Technique: Two-panel axial: CT | PSMA PET, [18F]PSMA-1007 tracer. slice 273 of 448.
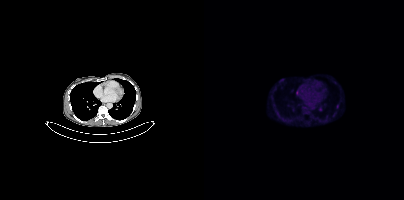
Findings: Coordinates are pixels of the whole 404×200 image, on the PET (right) panel. Small PSMA-avid foci (2 to 4 PET voxels across) near (center x, center y): (297, 92) / (337, 106).